Paired axial CT (left) and PSMA PET (right), 18F-PSMA tracer. Acquired on Siemens Biograph mCT Flow 20. Slice 119 of 401.
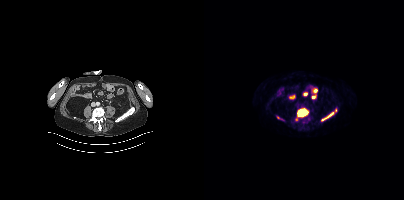
Coordinates are pixels of the whole 404×200 image, on the PET (right) panel. (showing 4 of 5 foci) PSMA-avid tumor lesion bounding boxes (x0, y0)-(x1, y1): (297, 109)-(307, 116); (322, 112)-(334, 120). Small PSMA-avid foci (2 to 4 PET voxels across) near (center x, center y): (296, 119); (277, 117).